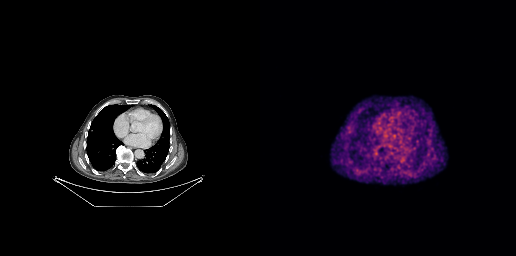
Two-panel axial: CT | PSMA PET, [68Ga]Ga-PSMA-11 tracer. PET matrix 256×256, 2.7 mm in-plane voxel size. No PSMA-avid tumor lesions on this slice.